Technique: Two-panel axial: CT | PSMA PET, 18F-PSMA tracer. PET matrix 200×200, 4.1 mm in-plane voxel size.
Note: Any black rectangle over the head is a privacy mask, not anatomy.
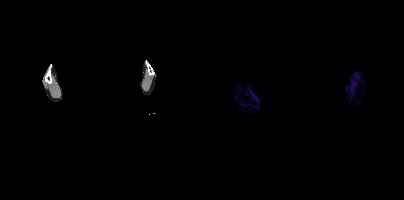
Findings: No PSMA-avid tumor lesions on this slice.